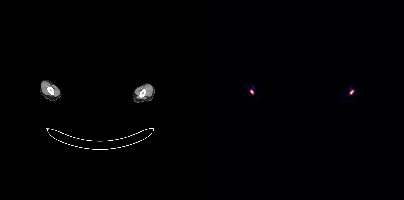
Findings: Coordinates are pixels of the whole 404×200 image, on the PET (right) panel. Small PSMA-avid foci (2 to 4 PET voxels across) near (center x, center y): (351, 91) | (251, 91).
Technique: Left: CT. Right: PSMA PET, same axial level, [68Ga]Ga-PSMA-11 tracer.
Note: Face de-identified by blanking a block of the head.